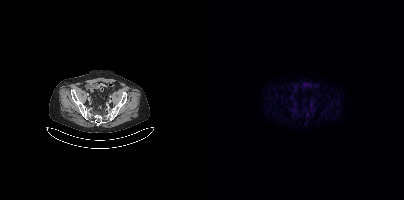
No tumor lesions annotated on this slice. Two-panel axial: CT | PSMA PET, 18F tracer. Slice position z = -714 mm. PET matrix 200×200, 4.1 mm in-plane voxel size.